Technique: Paired axial CT (left) and PSMA PET (right), 18F-PSMA tracer. acquired on Siemens Biograph mCT Flow 20. slice position z = -1142 mm. PET matrix 200×200, 4.1 mm in-plane voxel size.
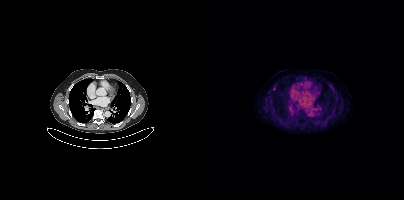
Findings: Only PSMA-avid lesion pieces thinner than 2 PET voxels on this slice (not listed).